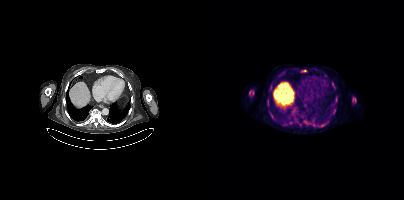
Coordinates are pixels of the whole 404×200 image, on the PET (right) panel. PSMA-avid tumor lesion bounding boxes (x1, y1, x2, y2): x1=249 y1=90 x2=253 y2=94 | x1=352 y1=97 x2=356 y2=102. Small PSMA-avid foci (2 to 4 PET voxels across) near (center x, center y): (304, 70) | (268, 105) | (332, 83).